modality: PSMA PET/CT | tracer: 18F | view: axial | PET matrix: 200×200 | redaction: privacy mask (black rectangle)
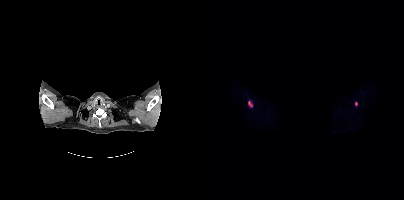
Coordinates are pixels of the whole 404×200 image, on the PET (right) panel. PSMA-avid tumor lesion bounding box (x0,y0,x1,y1): [248,101,252,107]. Small PSMA-avid focus (2 to 4 PET voxels across) near (center x, center y): (356, 103).